modality: PSMA PET/CT | tracer: 18F | view: axial | PET matrix: 200×200
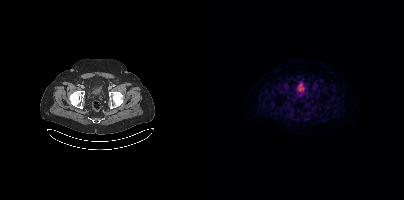
No PSMA-avid tumor lesions on this slice.